- Two-panel axial: CT | PSMA PET, [18F]PSMA-1007 tracer
- PET matrix 200×200, 4.1 mm in-plane voxel size
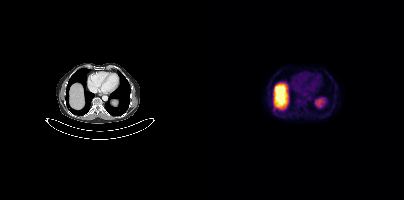
Findings: Only PSMA-avid lesion pieces thinner than 2 PET voxels on this slice (not listed).